Two-panel axial: CT | PSMA PET, 18F-PSMA tracer. Acquired on GE Discovery 690. Slice position z = -189 mm. PET matrix 256×256, 2.7 mm in-plane voxel size.
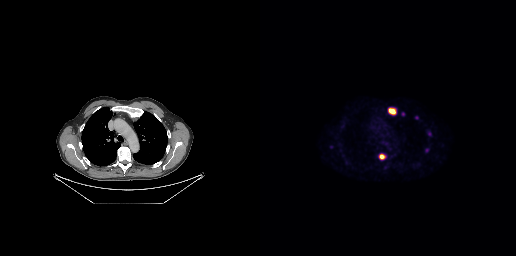
Coordinates are pixels of the whole 516×256 image, on the PET (right) panel. PSMA-avid tumor lesion bounding boxes (partial; 3 more foci not listed):
| # | x0 | y0 | x1 | y1 |
|---|---|---|---|---|
| 1 | 388 | 107 | 396 | 115 |
| 2 | 379 | 153 | 385 | 159 |
Small PSMA-avid focus (2 to 4 PET voxels across) near (center x, center y): (429, 133).